modality: PSMA PET/CT | tracer: 18F-PSMA | view: axial
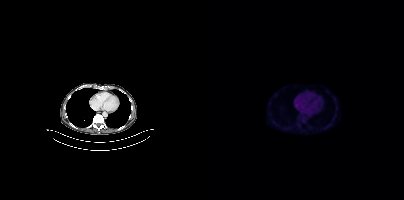
No tumor lesions annotated on this slice.